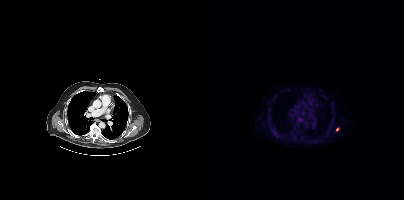
{"modality":"PSMA PET/CT","view":"axial","tracer":"18F-PSMA","image_size":[404,200],"boxes_on":"pet_panel","coord_format":"x0,y0,x1,y1","lesion_bboxes":[],"small_foci_centers":[[337,129]]}